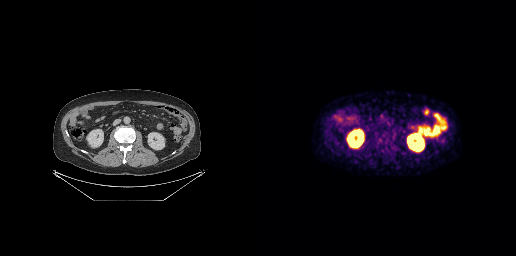
No PSMA-avid tumor lesions on this slice.